- Two-panel axial: CT | PSMA PET, [18F]PSMA-1007 tracer
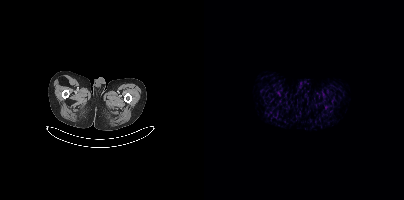
Findings: Negative for PSMA-avid disease on this slice.